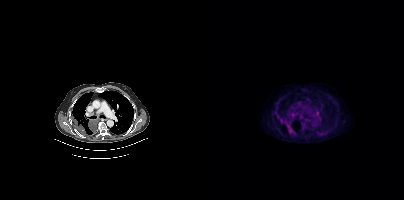
modality: PSMA PET/CT | tracer: [18F]PSMA-1007 | view: axial
Coordinates are pixels of the whole 404×200 image, on the PET (right) panel. PSMA-avid tumor lesion bounding box (x0, y0)-(x1, y1): (286, 123)-(294, 133). Small PSMA-avid foci (2 to 4 PET voxels across) near (center x, center y): (282, 121) / (292, 114).